modality: PSMA PET/CT | tracer: [18F]PSMA-1007 | view: axial
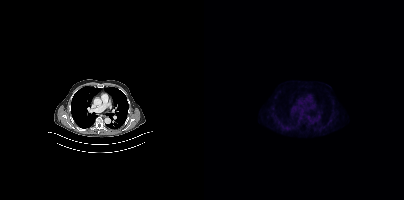
This slice has no annotated PSMA-avid lesion.